Left: CT. Right: PSMA PET, same axial level, [18F]PSMA-1007 tracer. Slice position z = -1406 mm.
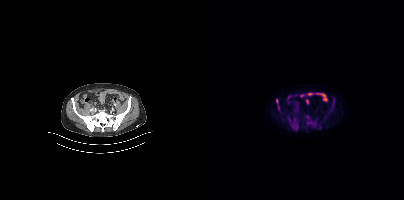
Coordinates are pixels of the whole 404×200 image, on the PET (right) panel. (showing 4 of 5 foci) PSMA-avid tumor lesion bounding box (x0,y0,x1,y1): [276,99,277,103]. Small PSMA-avid foci (2 to 4 PET voxels across) near (center x, center y): (308, 122) (278, 107) (307, 117).